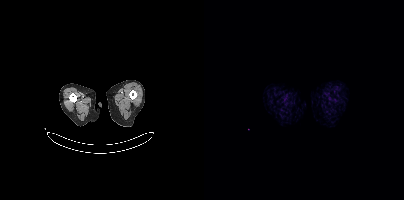
Paired axial CT (left) and PSMA PET (right), 18F-PSMA tracer. Slice position z = -1664 mm. No tumor lesions annotated on this slice.